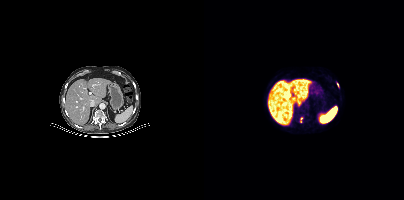
{"modality":"PSMA PET/CT","view":"axial","tracer":"18F","image_size":[404,200],"boxes_on":"pet_panel","coord_format":"x0,y0,x1,y1","lesion_bboxes":[],"small_foci_centers":[[337,84],[301,118],[300,121]]}